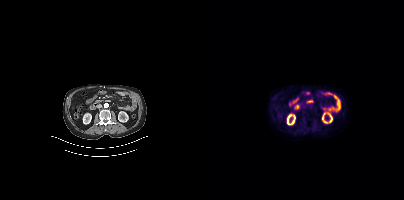
{"modality":"PSMA PET/CT","view":"axial","tracer":"[18F]PSMA-1007","image_size":[404,200],"boxes_on":"pet_panel","coord_format":"x0,y0,x1,y1","psma_avid_lesions":false}